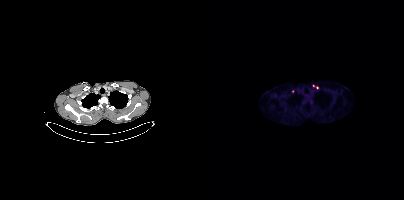
{"modality":"PSMA PET/CT","view":"axial","tracer":"18F-PSMA","image_size":[404,200],"boxes_on":"pet_panel","coord_format":"x0,y0,x1,y1","lesion_bboxes":[],"small_foci_centers":[[317,87],[292,91],[313,85]]}